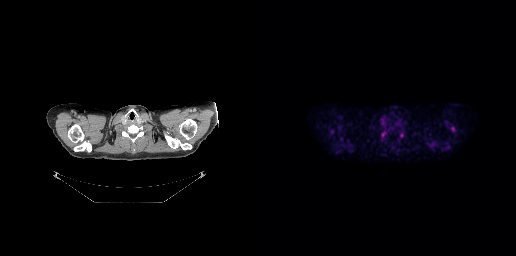
Left: CT. Right: PSMA PET, same axial level, 18F-PSMA tracer. Coordinates are pixels of the whole 516×256 image, on the PET (right) panel. Small PSMA-avid foci (2 to 4 PET voxels across) near (center x, center y): (332, 131) (452, 128).